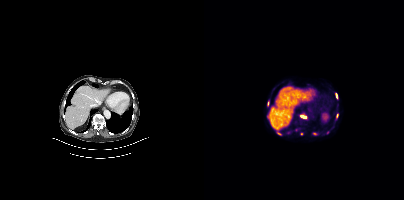
Coordinates are pixels of the whole 404×200 image, on the PET (right) panel. PSMA-avid tumor lesion bounding boxes (x0, y0)-(x1, y1): (300, 115)-(306, 118); (336, 93)-(337, 98); (305, 87)-(310, 88). Small PSMA-avid foci (2 to 4 PET voxels across) near (center x, center y): (268, 103); (314, 133); (337, 115); (327, 132); (278, 133); (301, 133).